Technique: Left: CT. Right: PSMA PET, same axial level, 18F-PSMA tracer.
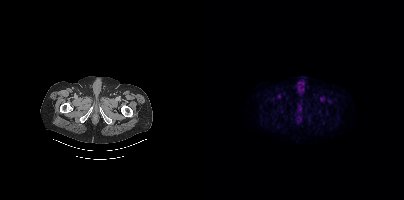
Findings: No PSMA-avid tumor lesions on this slice.